Technique: Two-panel axial: CT | PSMA PET, 68Ga tracer. PET matrix 256×256, 2.7 mm in-plane voxel size.
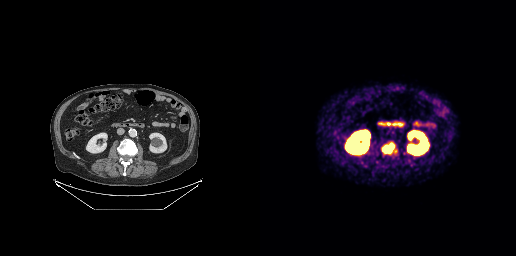
Findings: Coordinates are pixels of the whole 516×256 image, on the PET (right) panel. PSMA-avid tumor lesion bounding box (x1, y1, x2, y2): x1=382 y1=143 x2=394 y2=153.